- Paired axial CT (left) and PSMA PET (right), 18F tracer
- acquired on Siemens Biograph mCT Flow 20
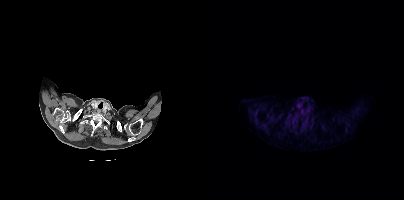
Findings: No PSMA-avid tumor lesions on this slice.